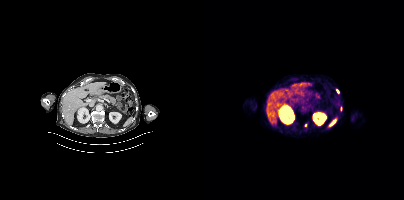
Coordinates are pixels of the whole 404×200 image, on the PET (right) panel. (showing 2 of 3 foci) PSMA-avid tumor lesion bounding box (x0,y0,x1,y1): [337,89,339,93]. Small PSMA-avid focus (2 to 4 PET voxels across) near (center x, center y): (305, 125).